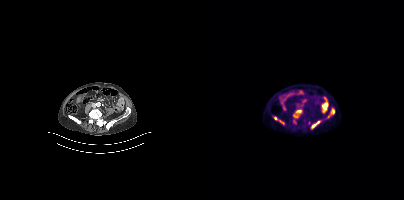
Two-panel axial: CT | PSMA PET, 18F tracer. Acquired on Siemens Biograph mCT Flow 20. Slice 120 of 367. PET matrix 200×200, 4.1 mm in-plane voxel size.
Coordinates are pixels of the whole 404×200 image, on the PET (right) panel. PSMA-avid tumor lesion bounding boxes (partial; 1 more focus not listed):
| # | x0 | y0 | x1 | y1 |
|---|---|---|---|---|
| 1 | 293 | 109 | 301 | 118 |
Small PSMA-avid foci (2 to 4 PET voxels across) near (center x, center y): (275, 117); (295, 122).